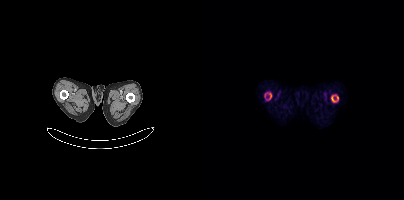
{"modality":"PSMA PET/CT","view":"axial","tracer":"18F","image_size":[404,200],"boxes_on":"pet_panel","coord_format":"x0,y0,x1,y1","partial":true,"lesion_bboxes":[[331,95,338,102],[269,93,271,99]]}